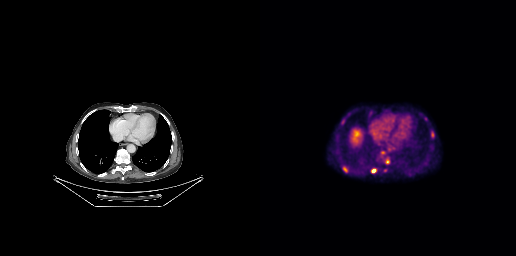
{"modality":"PSMA PET/CT","view":"axial","tracer":"18F-PSMA","image_size":[516,256],"boxes_on":"pet_panel","coord_format":"x0,y0,x1,y1","partial":true,"lesion_bboxes":[[343,166,347,172]],"small_foci_centers":[[373,170]]}